modality: PSMA PET/CT | tracer: 18F-PSMA | view: axial | PET matrix: 200×200
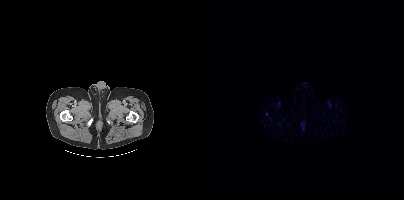
Coordinates are pixels of the whole 404×200 image, on the PET (right) panel. Small PSMA-avid focus (2 to 4 PET voxels across) near (center x, center y): (266, 113).